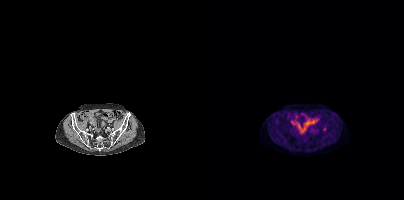
Technique: Left: CT. Right: PSMA PET, same axial level, 18F tracer. acquired on Siemens Biograph mCT Flow 20.
Findings: Coordinates are pixels of the whole 404×200 image, on the PET (right) panel. Small PSMA-avid focus (2 to 4 PET voxels across) near (center x, center y): (324, 128).